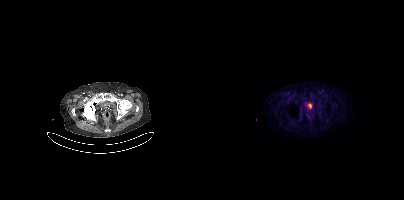
{"modality":"PSMA PET/CT","view":"axial","tracer":"[18F]PSMA-1007","image_size":[404,200],"boxes_on":"pet_panel","coord_format":"x0,y0,x1,y1","partial":true,"lesion_bboxes":[],"small_foci_centers":[[287,93]]}